Paired axial CT (left) and PSMA PET (right), [18F]PSMA-1007 tracer. Slice 125 of 165.
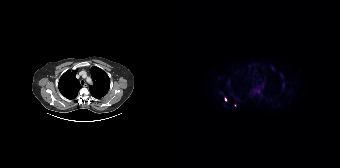
Coordinates are pixels of the whole 340×168 image, on the PET (right) panel. (showing 1 of 2 foci) PSMA-avid tumor lesion bounding box (x0, y0)-(x1, y1): (225, 97)-(226, 101).